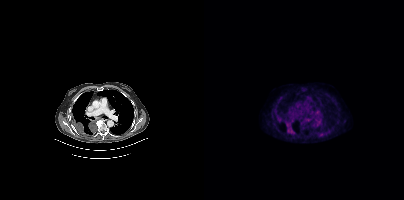
Findings: Coordinates are pixels of the whole 404×200 image, on the PET (right) panel. PSMA-avid tumor lesion bounding box (x1, y1, x2, y2): x1=286 y1=123 x2=293 y2=133.
Technique: Two-panel axial: CT | PSMA PET, 18F tracer. acquired on Siemens Biograph mCT Flow 20. slice position z = -1022 mm.